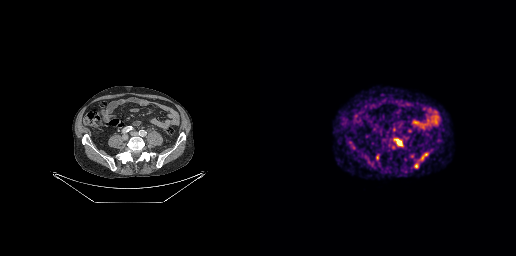
{"modality":"PSMA PET/CT","view":"axial","tracer":"[68Ga]Ga-PSMA-11","image_size":[516,256],"boxes_on":"pet_panel","coord_format":"x0,y0,x1,y1","partial":true,"lesion_bboxes":[[422,152,428,158],[397,139,401,144]],"small_foci_centers":[[393,146],[353,147],[377,156]]}